- Left: CT. Right: PSMA PET, same axial level, 18F tracer
- acquired on Siemens Biograph mCT Flow 20
- slice 186 of 411
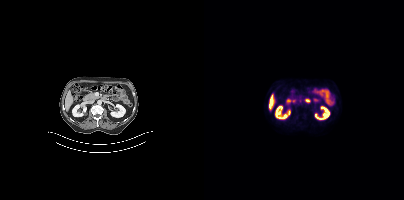
Findings: Negative for PSMA-avid disease on this slice.